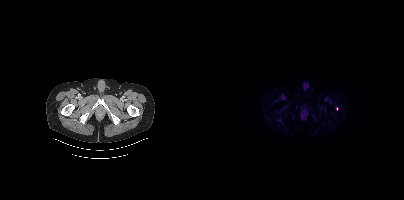
Left: CT. Right: PSMA PET, same axial level, [18F]PSMA-1007 tracer. Slice 37 of 444. Coordinates are pixels of the whole 404×200 image, on the PET (right) panel. Small PSMA-avid focus (2 to 4 PET voxels across) near (center x, center y): (337, 108).